Technique: Two-panel axial: CT | PSMA PET, 18F-PSMA tracer. slice position z = -724 mm. PET matrix 200×200, 4.1 mm in-plane voxel size.
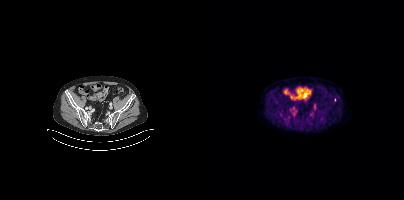
Findings: This slice has no annotated PSMA-avid lesion.